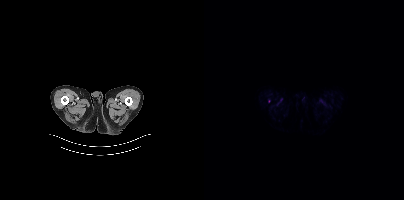
modality: PSMA PET/CT | tracer: 18F | view: axial | PET matrix: 200×200
Coordinates are pixels of the whole 404×200 image, on the PET (right) panel. Small PSMA-avid focus (2 to 4 PET voxels across) near (center x, center y): (268, 101).